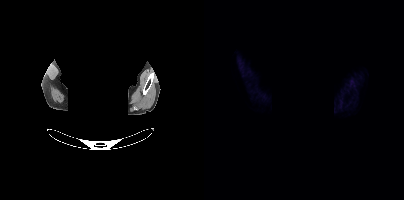
This slice has no annotated PSMA-avid lesion.
Face de-identified by blanking a block of the head.